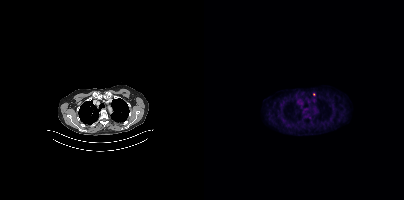
Coordinates are pixels of the whole 404×200 image, on the PET (right) panel. Small PSMA-avid focus (2 to 4 PET voxels across) near (center x, center y): (313, 94).
modality: PSMA PET/CT | tracer: 18F | view: axial | PET matrix: 200×200